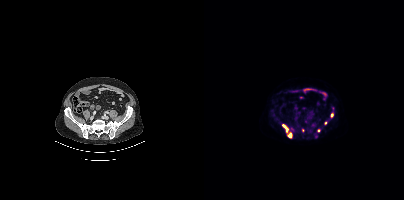
Two-panel axial: CT | PSMA PET, 18F-PSMA tracer. PET matrix 200×200, 4.1 mm in-plane voxel size. Coordinates are pixels of the whole 404×200 image, on the PET (right) panel. PSMA-avid tumor lesion bounding boxes (x0,y0,x1,y1): [282,124,293,137] [331,113,333,117]. Small PSMA-avid foci (2 to 4 PET voxels across) near (center x, center y): (325, 123) (318, 130) (302, 130).